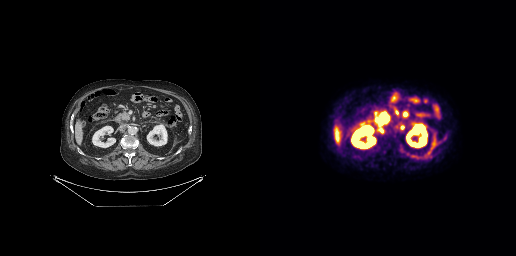
Negative for PSMA-avid disease on this slice.
modality: PSMA PET/CT | tracer: [18F]PSMA-1007 | view: axial | PET matrix: 256×256